- Paired axial CT (left) and PSMA PET (right), 18F-PSMA tracer
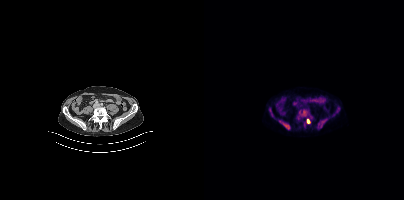
Findings: Coordinates are pixels of the whole 404×200 image, on the PET (right) panel. PSMA-avid tumor lesion bounding boxes (x1, y1, x2, y2): x1=298 y1=109 x2=309 y2=118; x1=317 y1=119 x2=326 y2=128; x1=279 y1=120 x2=290 y2=129; x1=307 y1=119 x2=310 y2=123.